redaction: rectangular block over head set to black | modality: PSMA PET/CT | tracer: [68Ga]Ga-PSMA-11 | view: axial
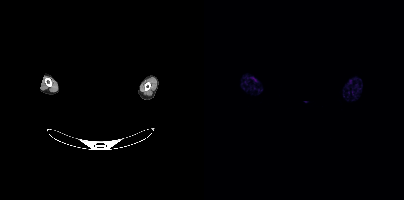
This slice has no annotated PSMA-avid lesion.